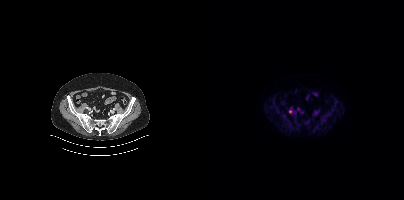
Two-panel axial: CT | PSMA PET, 18F tracer. PET matrix 200×200, 4.1 mm in-plane voxel size. Coordinates are pixels of the whole 404×200 image, on the PET (right) panel. Small PSMA-avid focus (2 to 4 PET voxels across) near (center x, center y): (290, 111).